modality: PSMA PET/CT | tracer: 68Ga-PSMA | view: axial
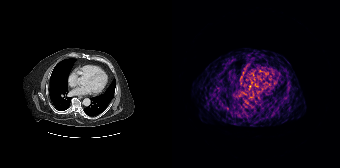
No PSMA-avid tumor lesions on this slice.